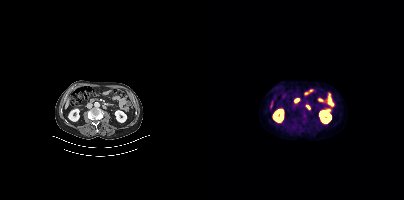
{"modality":"PSMA PET/CT","view":"axial","tracer":"18F-PSMA","image_size":[404,200],"boxes_on":"pet_panel","coord_format":"x0,y0,x1,y1","psma_avid_lesions":false}